- Two-panel axial: CT | PSMA PET, 18F tracer
- acquired on Siemens Biograph mCT Flow 20
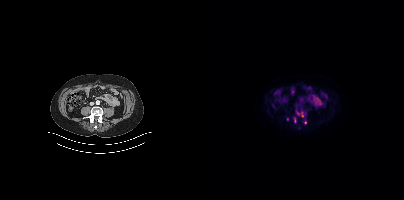
Findings: Coordinates are pixels of the whole 404×200 image, on the PET (right) panel. (showing 3 of 4 foci) PSMA-avid tumor lesion bounding boxes (x1, y1, x2, y2): x1=296 y1=111 x2=299 y2=115 / x1=294 y1=118 x2=296 y2=122. Small PSMA-avid focus (2 to 4 PET voxels across) near (center x, center y): (302, 115).